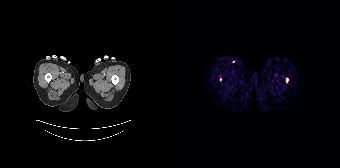
Technique: Two-panel axial: CT | PSMA PET, 68Ga tracer. acquired on Siemens Biograph 64-4R TruePoint. PET matrix 168×168, 4.1 mm in-plane voxel size.
Findings: Coordinates are pixels of the whole 340×168 image, on the PET (right) panel. Small PSMA-avid focus (2 to 4 PET voxels across) near (center x, center y): (287, 79).